Technique: Paired axial CT (left) and PSMA PET (right), [18F]PSMA-1007 tracer. slice position z = -886 mm. PET matrix 200×200, 4.1 mm in-plane voxel size.
Note: Any black rectangle here is a de-identification mask.
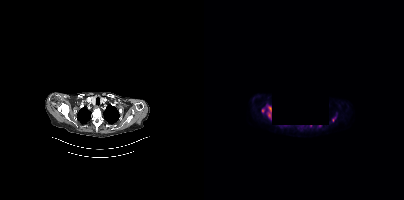
Findings: Coordinates are pixels of the whole 404×200 image, on the PET (right) panel. PSMA-avid tumor lesion bounding boxes (x0,y0,x1,y1): [267,105,271,120]; [262,108,264,112]. Small PSMA-avid foci (2 to 4 PET voxels across) near (center x, center y): (319, 126); (333, 119); (311, 126).